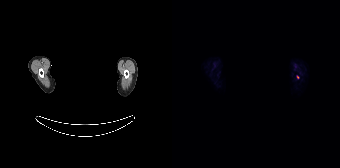
redaction: privacy mask over head | modality: PSMA PET/CT | tracer: 18F | view: axial | PET matrix: 168×168
Coordinates are pixels of the whole 340×168 image, on the PET (right) panel. Small PSMA-avid focus (2 to 4 PET voxels across) near (center x, center y): (297, 77).